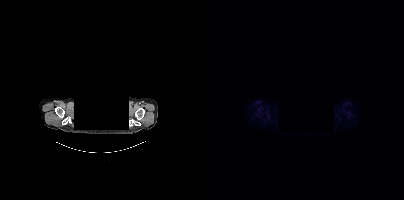
- a rectangular block over the head has been blanked out for de-identification
- Two-panel axial: CT | PSMA PET, 18F tracer
Findings: Negative for PSMA-avid disease on this slice.